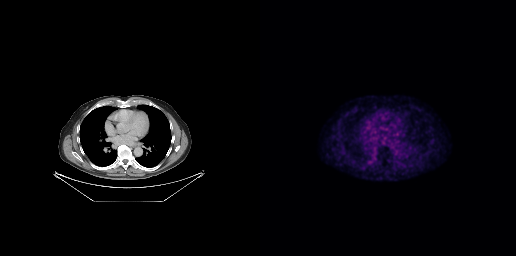
Only PSMA-avid lesion pieces thinner than 2 PET voxels on this slice (not listed).